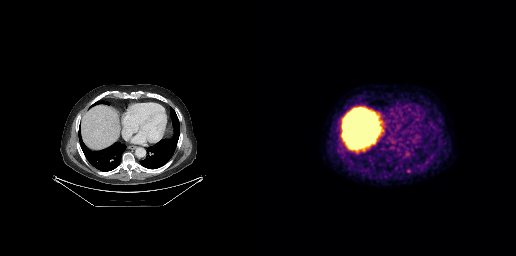
Coordinates are pixels of the whole 516×256 image, on the PET (right) panel. PSMA-avid tumor lesion bounding box (x1, y1, x2, y2): x1=406 y1=169 x2=411 y2=172.